modality: PSMA PET/CT | tracer: 68Ga | view: axial
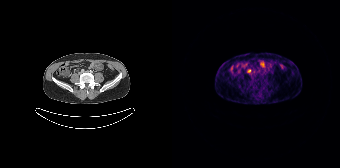
This slice has no annotated PSMA-avid lesion.